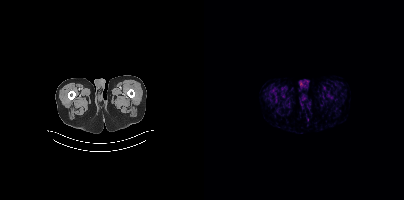
Findings: No tumor lesions annotated on this slice.
- Paired axial CT (left) and PSMA PET (right), 18F-PSMA tracer
- slice position z = -1570 mm